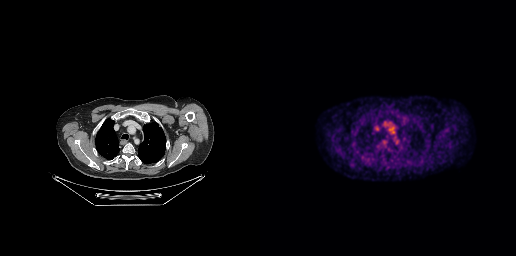
Negative for PSMA-avid disease on this slice. Two-panel axial: CT | PSMA PET, 18F-PSMA tracer.